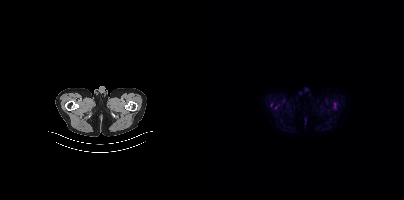
Paired axial CT (left) and PSMA PET (right), 18F-PSMA tracer. Acquired on Siemens Biograph mCT Flow 20. PET matrix 200×200, 4.1 mm in-plane voxel size. No PSMA-avid tumor lesions on this slice.